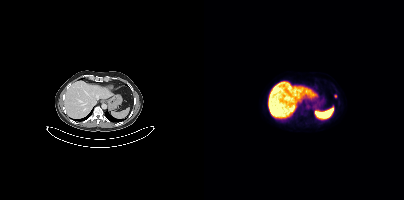
{"modality":"PSMA PET/CT","view":"axial","tracer":"[18F]PSMA-1007","image_size":[404,200],"boxes_on":"pet_panel","coord_format":"x0,y0,x1,y1","lesion_bboxes":[],"small_foci_centers":[[335,96]]}